Two-panel axial: CT | PSMA PET, 18F tracer. Slice position z = -1400 mm. PET matrix 200×200, 4.1 mm in-plane voxel size.
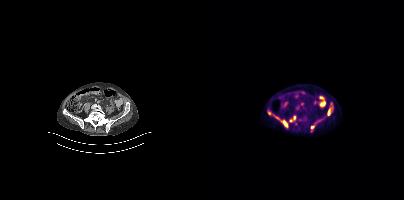
Coordinates are pixels of the whole 404×200 image, on the PET (right) panel. PSMA-avid tumor lesion bounding boxes:
| # | x0 | y0 | x1 | y1 |
|---|---|---|---|---|
| 1 | 274 | 115 | 279 | 119 |
Small PSMA-avid foci (2 to 4 PET voxels across) near (center x, center y): (329, 109); (269, 112); (285, 126).